modality: PSMA PET/CT | tracer: 18F | view: axial | PET matrix: 256×256
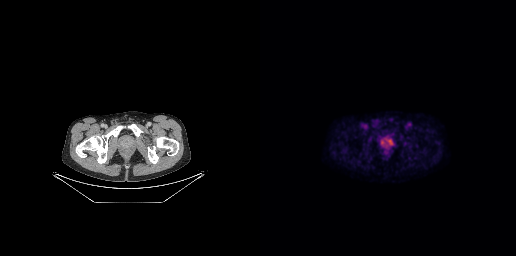
Coordinates are pixels of the whole 516×256 image, on the PET (right) panel. PSMA-avid tumor lesion bounding box (x0,y0,x1,y1): [379,136,394,149].